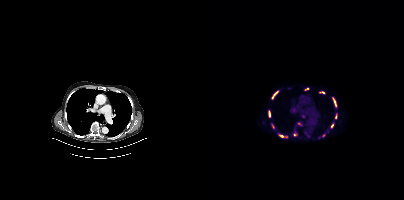
modality: PSMA PET/CT | tracer: [68Ga]Ga-PSMA-11 | view: axial | PET matrix: 200×200
Coordinates are pixels of the whole 404×200 image, on the PET (right) panel. (showing 13 of 14 foci) PSMA-avid tumor lesion bounding boxes (x0,y0,x1,y1): [268,110,270,117] [272,91,278,98] [301,114,305,117] [297,122,301,125] [333,98,336,105]. Small PSMA-avid foci (2 to 4 PET voxels across) near (center x, center y): (336, 116) (332, 125) (306, 89) (281, 136) (323, 92) (294, 134) (272, 126) (323, 135).